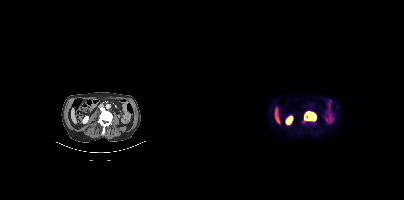
Coordinates are pixels of the whole 404×200 image, on the PET (right) panel. PSMA-avid tumor lesion bounding boxes:
| # | x0 | y0 | x1 | y1 |
|---|---|---|---|---|
| 1 | 305 | 112 | 315 | 121 |
Paired axial CT (left) and PSMA PET (right), 18F tracer. Acquired on Siemens Biograph mCT Flow 20. PET matrix 200×200, 4.1 mm in-plane voxel size.